Paired axial CT (left) and PSMA PET (right), 18F tracer. Slice position z = -54 mm. PET matrix 200×200, 4.1 mm in-plane voxel size.
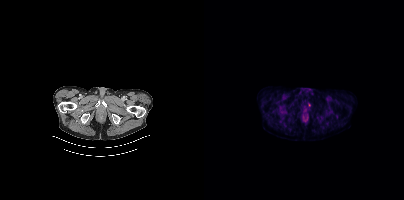
Only PSMA-avid lesion pieces thinner than 2 PET voxels on this slice (not listed).